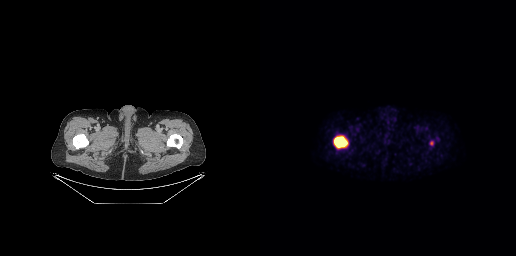
Coordinates are pixels of the whole 516×256 image, on the PET (right) panel. PSMA-avid tumor lesion bounding box (x0,y0,x1,y1): [333,135,348,148]. Small PSMA-avid focus (2 to 4 PET voxels across) near (center x, center y): (431, 143). Left: CT. Right: PSMA PET, same axial level, [18F]PSMA-1007 tracer. PET matrix 256×256, 2.7 mm in-plane voxel size.